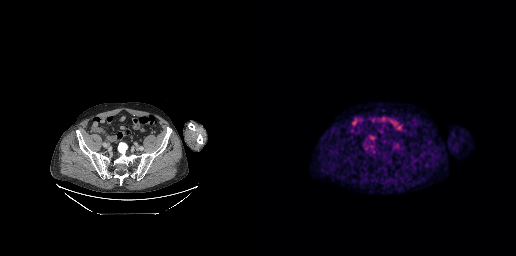
Technique: Left: CT. Right: PSMA PET, same axial level, [18F]PSMA-1007 tracer.
Findings: Only PSMA-avid lesion pieces thinner than 2 PET voxels on this slice (not listed).